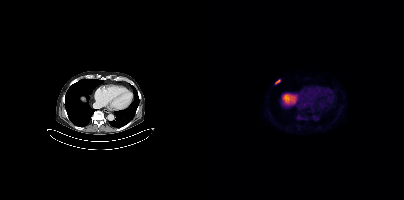
- Left: CT. Right: PSMA PET, same axial level, 18F tracer
- acquired on Siemens Biograph mCT Flow 20
- PET matrix 200×200, 4.1 mm in-plane voxel size
Findings: Coordinates are pixels of the whole 404×200 image, on the PET (right) panel. PSMA-avid tumor lesion bounding box (x1, y1, x2, y2): x1=275 y1=79 x2=280 y2=84.